Left: CT. Right: PSMA PET, same axial level, [18F]PSMA-1007 tracer. Slice position z = -467 mm.
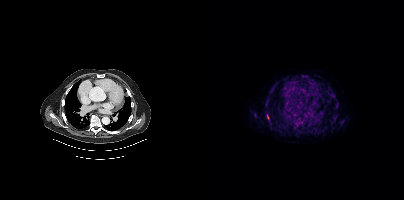
Coordinates are pixels of the whole 404×200 image, on the PET (right) panel. (showing 1 of 3 foci) PSMA-avid tumor lesion bounding box (x0,y0,x1,y1): [267,114,269,119].